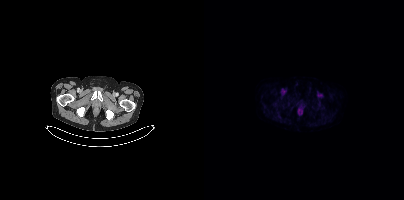
{"modality":"PSMA PET/CT","view":"axial","tracer":"[18F]PSMA-1007","image_size":[404,200],"boxes_on":"pet_panel","coord_format":"x0,y0,x1,y1","psma_avid_lesions":false}